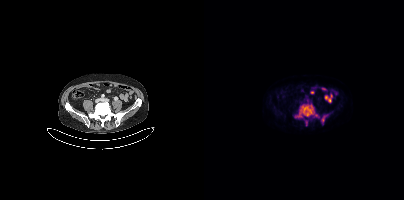
{"modality":"PSMA PET/CT","view":"axial","tracer":"18F-PSMA","image_size":[404,200],"boxes_on":"pet_panel","coord_format":"x0,y0,x1,y1","lesion_bboxes":[[295,104,317,117],[321,114,327,124],[306,121,307,125]]}